- Two-panel axial: CT | PSMA PET, [18F]PSMA-1007 tracer
- slice position z = 2062 mm
- a rectangular block over the head has been blanked out for de-identification
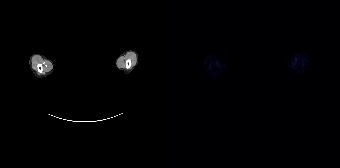
Findings: This slice has no annotated PSMA-avid lesion.